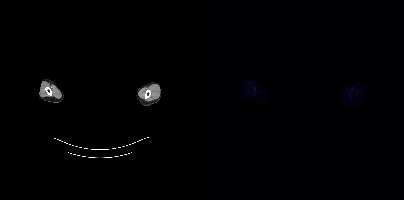
Findings: This slice has no annotated PSMA-avid lesion.
Technique: Left: CT. Right: PSMA PET, same axial level, 18F tracer. slice 416 of 427. PET matrix 200×200, 4.1 mm in-plane voxel size.
Note: Head region blanked for anonymization (face removed).